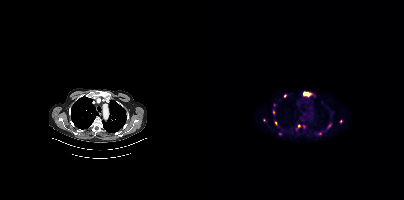
Two-panel axial: CT | PSMA PET, 68Ga-PSMA tracer. Acquired on Siemens Biograph mCT Flow 20. Slice position z = -1042 mm. Coordinates are pixels of the whole 404×200 image, on the PET (right) panel. (showing 9 of 12 foci) PSMA-avid tumor lesion bounding box (x0, y0)-(x1, y1): (304, 92)-(310, 95). Small PSMA-avid foci (2 to 4 PET voxels across) near (center x, center y): (299, 125) | (304, 126) | (285, 95) | (341, 121) | (273, 112) | (264, 120) | (275, 123) | (329, 125).